- Paired axial CT (left) and PSMA PET (right), [18F]PSMA-1007 tracer
- acquired on Siemens Biograph mCT Flow 20
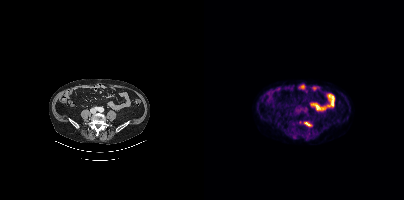
Findings: Coordinates are pixels of the whole 404×200 image, on the PET (right) panel. PSMA-avid tumor lesion bounding box (x0,y0,x1,y1): [305,122,310,125].